Left: CT. Right: PSMA PET, same axial level, 18F tracer. Slice position z = -433 mm.
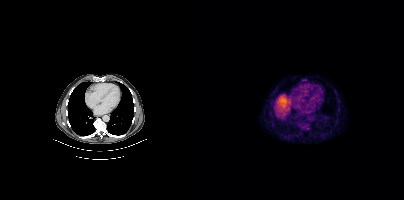
Coordinates are pixels of the whole 404×200 image, on the PET (right) panel. Small PSMA-avid focus (2 to 4 PET voxels across) near (center x, center y): (308, 128).